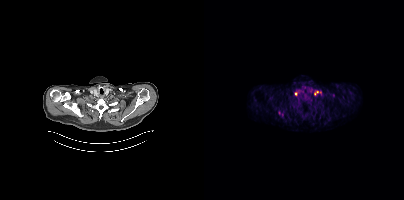
Coordinates are pixels of the whole 404×200 image, on the PET (right) panel. (showing 2 of 3 foci) PSMA-avid tumor lesion bounding box (x0, y0)-(x1, y1): (317, 91)-(321, 93). Small PSMA-avid focus (2 to 4 PET voxels across) near (center x, center y): (295, 94).